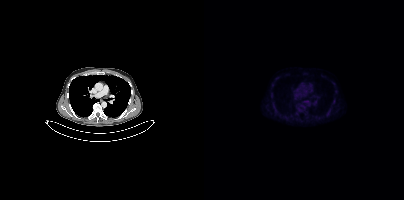
Two-panel axial: CT | PSMA PET, [18F]PSMA-1007 tracer. Slice position z = -526 mm. Coordinates are pixels of the whole 404×200 image, on the PET (right) panel. Small PSMA-avid focus (2 to 4 PET voxels across) near (center x, center y): (299, 110).